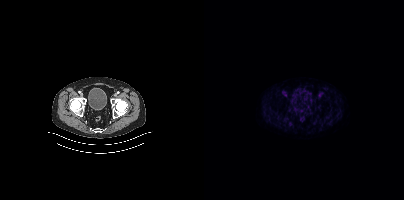
Technique: Paired axial CT (left) and PSMA PET (right), 18F tracer. PET matrix 200×200, 4.1 mm in-plane voxel size.
Findings: No tumor lesions annotated on this slice.